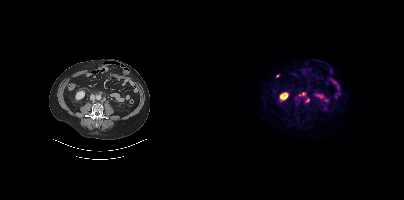
Left: CT. Right: PSMA PET, same axial level, 18F tracer.
Coordinates are pixels of the whole 404×200 image, on the PET (right) panel. PSMA-avid tumor lesion bounding boxes (partial; 1 more focus not listed):
| # | x0 | y0 | x1 | y1 |
|---|---|---|---|---|
| 1 | 301 | 92 | 305 | 96 |
| 2 | 296 | 100 | 299 | 104 |
Small PSMA-avid focus (2 to 4 PET voxels across) near (center x, center y): (306, 100).